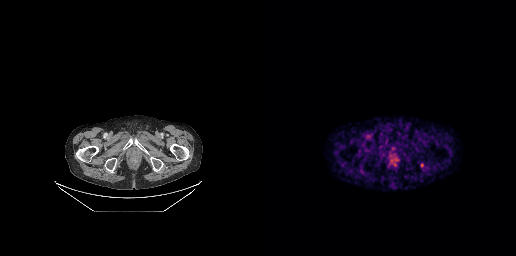
Paired axial CT (left) and PSMA PET (right), [68Ga]Ga-PSMA-11 tracer. Acquired on GE Discovery 690.
Coordinates are pixels of the whole 516×256 image, on the PET (right) panel. PSMA-avid tumor lesion bounding boxes:
| # | x0 | y0 | x1 | y1 |
|---|---|---|---|---|
| 1 | 420 | 163 | 423 | 167 |
Small PSMA-avid focus (2 to 4 PET voxels across) near (center x, center y): (391, 159).